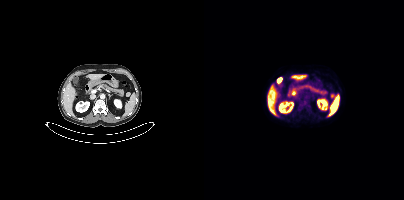
Coordinates are pixels of the whole 404×200 image, on the PET (right) panel. Small PSMA-avid focus (2 to 4 PET voxels across) near (center x, center y): (332, 95).
modality: PSMA PET/CT | tracer: 18F-PSMA | view: axial | PET matrix: 200×200